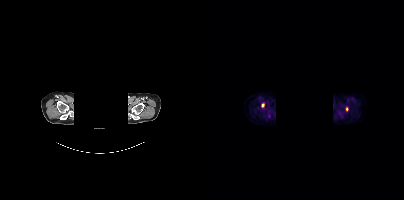
deidentification: face masked with black rectangle | modality: PSMA PET/CT | tracer: 18F | view: axial
Coordinates are pixels of the whole 404×200 image, on the PET (right) panel. Small PSMA-avid foci (2 to 4 PET voxels across) near (center x, center y): (263, 105) | (347, 109).